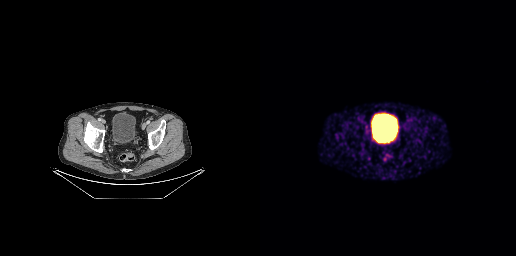
modality: PSMA PET/CT | tracer: 68Ga | view: axial | PET matrix: 256×256
Negative for PSMA-avid disease on this slice.